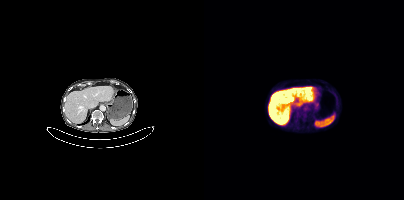
modality: PSMA PET/CT | tracer: 18F-PSMA | view: axial | PET matrix: 200×200
No PSMA-avid tumor lesions on this slice.